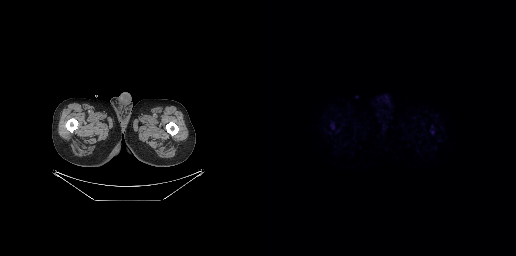
No PSMA-avid tumor lesions on this slice. Two-panel axial: CT | PSMA PET, [18F]PSMA-1007 tracer. Acquired on GE Discovery 690. PET matrix 256×256, 2.7 mm in-plane voxel size.